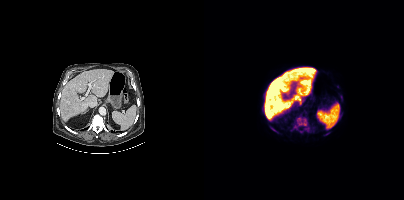
Findings: Coordinates are pixels of the whole 404×200 image, on the PET (right) panel. (showing 3 of 4 foci) PSMA-avid tumor lesion bounding boxes (x0,y0,x1,y1): [293,114,309,132] [270,126,276,131]. Small PSMA-avid focus (2 to 4 PET voxels across) near (center x, center y): (337, 86).
Technique: Left: CT. Right: PSMA PET, same axial level, [18F]PSMA-1007 tracer. acquired on Siemens Biograph mCT Flow 20. slice 229 of 423.